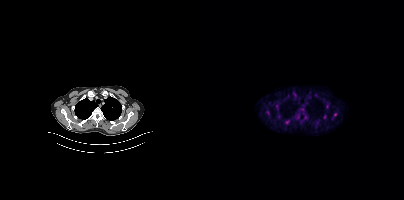
{"modality":"PSMA PET/CT","view":"axial","tracer":"[18F]PSMA-1007","image_size":[404,200],"boxes_on":"pet_panel","coord_format":"x0,y0,x1,y1","partial":true,"lesion_bboxes":[[332,113,337,119],[326,103,328,108],[323,114,326,118]],"small_foci_centers":[[267,112],[317,123],[278,116],[285,121]]}